Technique: Two-panel axial: CT | PSMA PET, 18F tracer. acquired on Siemens Biograph mCT Flow 20.
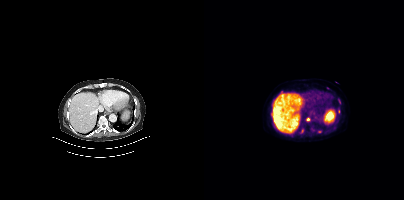
Findings: Coordinates are pixels of the whole 404×200 image, on the PET (right) panel. (showing 6 of 7 foci) PSMA-avid tumor lesion bounding box (x1, y1, x2, y2): x1=300 y1=128 x2=304 y2=133. Small PSMA-avid foci (2 to 4 PET voxels across) near (center x, center y): (281, 92); (308, 119); (338, 111); (339, 101); (319, 131).